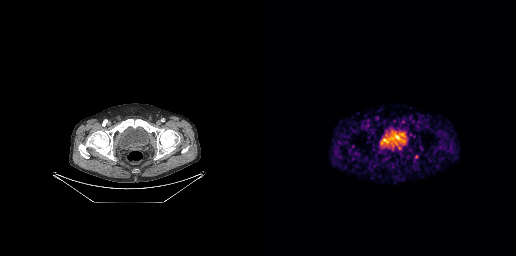
modality: PSMA PET/CT | tracer: [68Ga]Ga-PSMA-11 | view: axial
This slice has no annotated PSMA-avid lesion.